Two-panel axial: CT | PSMA PET, 18F-PSMA tracer. Acquired on Siemens Biograph mCT Flow 20. Slice position z = 1680 mm.
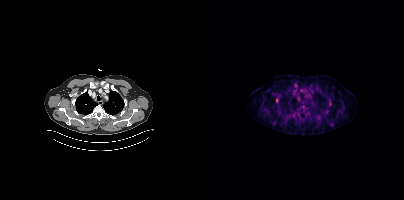
Coordinates are pixels of the whole 404×200 image, on the PET (right) panel. PSMA-avid tumor lesion bounding box (x0,y0,x1,y1): [276,98,278,102]. Small PSMA-avid focus (2 to 4 PET voxels across) near (center x, center y): (299, 99).